modality: PSMA PET/CT | tracer: 18F-PSMA | view: axial | PET matrix: 200×200
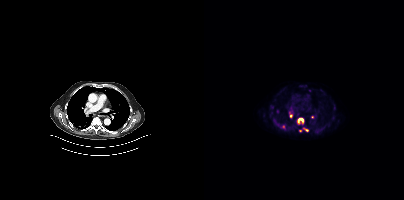
Coordinates are pixels of the whole 404×200 image, on the PET (right) panel. (showing 5 of 8 foci) PSMA-avid tumor lesion bounding box (x0, y0)-(x1, y1): (298, 118)-(302, 123). Small PSMA-avid foci (2 to 4 PET voxels across) near (center x, center y): (290, 116); (312, 116); (283, 126); (300, 130).